- a rectangle over the head was blacked out to remove identifiable facial features
- Two-panel axial: CT | PSMA PET, [18F]PSMA-1007 tracer
- acquired on Siemens Biograph mCT Flow 20
- slice 346 of 407
- PET matrix 200×200, 4.1 mm in-plane voxel size
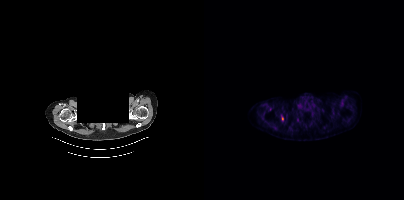
Findings: Coordinates are pixels of the whole 404×200 image, on the PET (right) panel. PSMA-avid tumor lesion bounding box (x0, y0)-(x1, y1): (281, 116)-(283, 120).